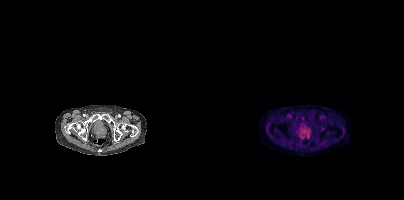
Findings: Coordinates are pixels of the whole 404×200 image, on the PET (right) panel. PSMA-avid tumor lesion bounding boxes (x0, y0)-(x1, y1): (304, 133)-(309, 138); (301, 134)-(304, 138). Small PSMA-avid focus (2 to 4 PET voxels across) near (center x, center y): (303, 117).
Technique: Paired axial CT (left) and PSMA PET (right), 18F-PSMA tracer. slice 69 of 389. PET matrix 200×200, 4.1 mm in-plane voxel size.